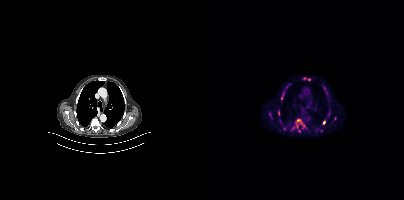
Findings: Coordinates are pixels of the whole 404×200 image, on the PET (right) panel. (showing 8 of 11 foci) PSMA-avid tumor lesion bounding boxes (x1, y1, x2, y2): x1=291 y1=118 x2=307 y2=132 | x1=268 y1=112 x2=272 y2=119 | x1=323 y1=119 x2=326 y2=124 | x1=278 y1=110 x2=280 y2=115 | x1=286 y1=83 x2=290 y2=87. Small PSMA-avid foci (2 to 4 PET voxels across) near (center x, center y): (304, 78) | (309, 79) | (281, 98).
- Paired axial CT (left) and PSMA PET (right), [18F]PSMA-1007 tracer
- acquired on Siemens Biograph mCT Flow 20
- slice position z = -1021 mm